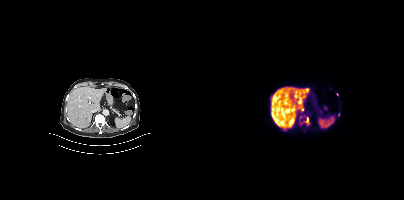
{"modality":"PSMA PET/CT","view":"axial","tracer":"[18F]PSMA-1007","image_size":[404,200],"boxes_on":"pet_panel","coord_format":"x0,y0,x1,y1","lesion_bboxes":[[276,107,290,114],[271,113,276,119],[305,88,309,92]],"small_foci_centers":[[307,119],[338,114],[337,94]]}